modality: PSMA PET/CT | tracer: 18F-PSMA | view: axial
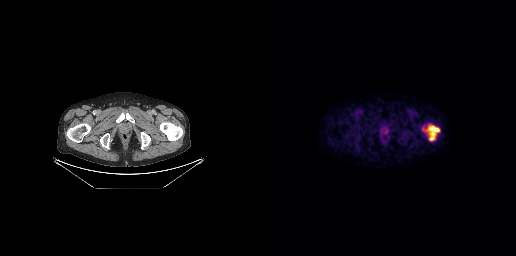
Coordinates are pixels of the whole 516×256 image, on the PET (right) panel. PSMA-avid tumor lesion bounding box (x0,y0,x1,y1): [425,125,439,140].